- Two-panel axial: CT | PSMA PET, 68Ga tracer
- slice position z = -984 mm
- PET matrix 200×200, 4.1 mm in-plane voxel size
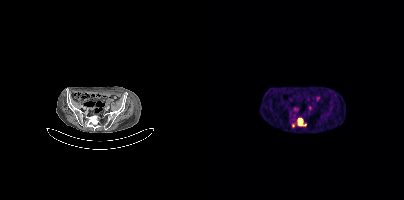
Findings: Coordinates are pixels of the whole 404×200 image, on the PET (right) panel. (showing 2 of 3 foci) PSMA-avid tumor lesion bounding box (x1, y1, x2, y2): x1=298 y1=118 x2=306 y2=126. Small PSMA-avid focus (2 to 4 PET voxels across) near (center x, center y): (309, 107).